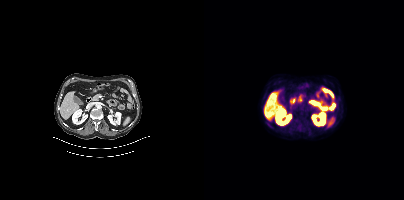
Left: CT. Right: PSMA PET, same axial level, 18F tracer. Acquired on Siemens Biograph mCT Flow 20. PET matrix 200×200, 4.1 mm in-plane voxel size. No PSMA-avid tumor lesions on this slice.